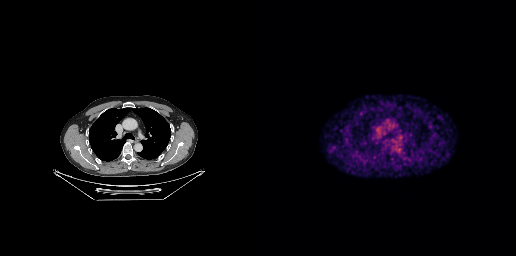
{"image_size":[516,256],"boxes_on":"pet_panel","coord_format":"x0,y0,x1,y1","psma_avid_lesions":false,"modality":"PSMA PET/CT","view":"axial","tracer":"18F"}